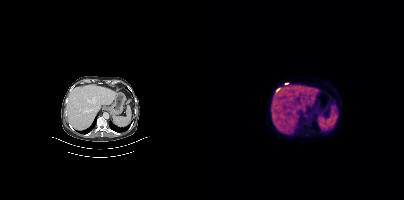
Coordinates are pixels of the whole 404×200 image, on the PET (right) panel. Small PSMA-avid focus (2 to 4 PET voxels across) near (center x, center y): (286, 83). Paired axial CT (left) and PSMA PET (right), 18F-PSMA tracer. Slice 242 of 427.